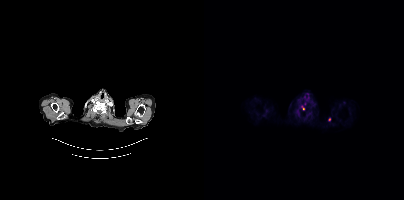
{"modality":"PSMA PET/CT","view":"axial","tracer":"68Ga-PSMA","image_size":[404,200],"boxes_on":"pet_panel","coord_format":"x0,y0,x1,y1","lesion_bboxes":[],"small_foci_centers":[[329,119],[303,108]]}